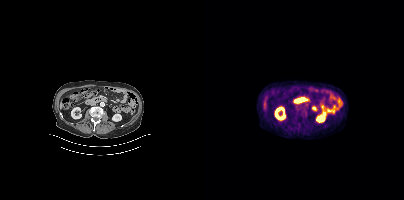
{"modality":"PSMA PET/CT","view":"axial","tracer":"18F","image_size":[404,200],"boxes_on":"pet_panel","coord_format":"x0,y0,x1,y1","psma_avid_lesions":false}